modality: PSMA PET/CT | tracer: [18F]PSMA-1007 | view: axial
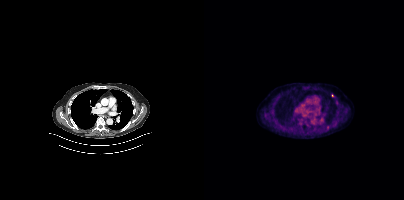
Coordinates are pixels of the whole 404×200 image, on the PET (right) panel. Small PSMA-avid foci (2 to 4 PET voxels across) near (center x, center y): (327, 127); (332, 95).